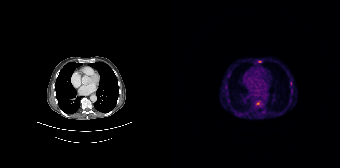
Coordinates are pixels of the whole 340×168 image, on the PET (right) panel. PSMA-avid tumor lesion bounding box (x0,y0,x1,y1): [256,101,263,106]. Small PSMA-avid foci (2 to 4 PET voxels across) near (center x, center y): (263, 111); (259, 61); (290, 83); (228, 75).